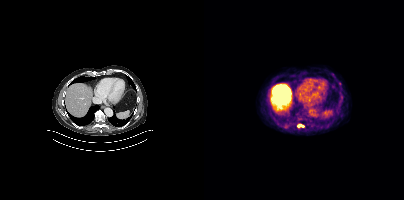
Coordinates are pixels of the whole 404×200 image, on the PET (right) panel. (showing 1 of 3 foci) PSMA-avid tumor lesion bounding box (x0, y0)-(x1, y1): (297, 124)-(304, 127).